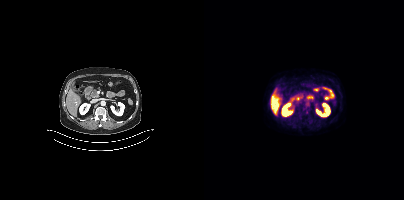
Left: CT. Right: PSMA PET, same axial level, 18F-PSMA tracer. Coordinates are pixels of the whole 404×200 image, on the PET (right) panel. Small PSMA-avid focus (2 to 4 PET voxels across) near (center x, center y): (306, 112).